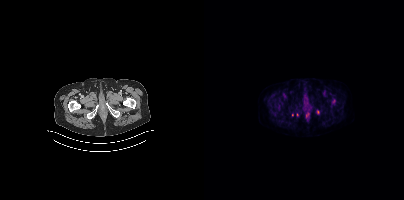
Findings: Coordinates are pixels of the whole 404×200 image, on the PET (right) panel. (showing 3 of 4 foci) PSMA-avid tumor lesion bounding box (x0,y0,x1,y1): [332,99,335,103]. Small PSMA-avid foci (2 to 4 PET voxels across) near (center x, center y): (318, 111) (297, 114).
- Left: CT. Right: PSMA PET, same axial level, 18F tracer
- slice 44 of 411
- PET matrix 200×200, 4.1 mm in-plane voxel size